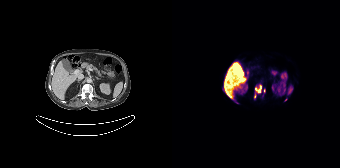
{"modality":"PSMA PET/CT","view":"axial","tracer":"18F","image_size":[340,168],"boxes_on":"pet_panel","coord_format":"x0,y0,x1,y1","partial":true,"lesion_bboxes":[[254,84,262,98],[263,88,265,93]]}